- Left: CT. Right: PSMA PET, same axial level, 18F-PSMA tracer
- slice 127 of 409
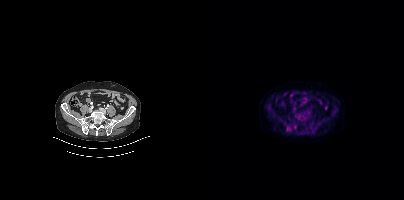
Findings: Coordinates are pixels of the whole 404×200 image, on the PET (right) panel. PSMA-avid tumor lesion bounding box (x0,y0,x1,y1): [286,126,291,131].